The head region is masked for de-identification.
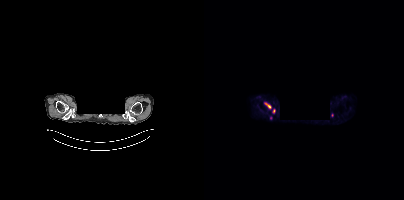
Coordinates are pixels of the whole 404×200 image, on the PET (right) panel. PSMA-avid tumor lesion bounding box (x0,y0,x1,y1): [264,102,275,113]. Small PSMA-avid foci (2 to 4 PET voxels across) near (center x, center y): (332, 115), (270, 117).